- Left: CT. Right: PSMA PET, same axial level, 18F-PSMA tracer
- acquired on Siemens Biograph mCT Flow 20
- slice position z = -994 mm
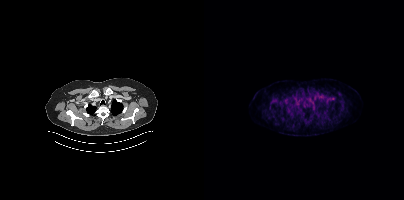
Findings: Negative for PSMA-avid disease on this slice.